Two-panel axial: CT | PSMA PET, 18F tracer. Acquired on Siemens Biograph mCT Flow 20. PET matrix 200×200, 4.1 mm in-plane voxel size.
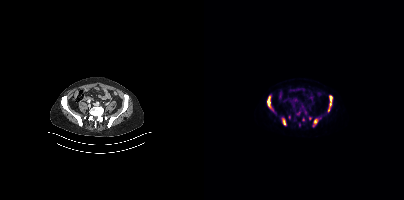
Coordinates are pixels of the whole 404×200 image, on the PET (right) panel. (showing 6 of 7 foci) PSMA-avid tumor lesion bounding boxes (x1, y1, x2, y2): x1=328 y1=95 x2=332 y2=111 | x1=267 y1=99 x2=271 y2=107 | x1=282 y1=118 x2=285 y2=125 | x1=314 y1=119 x2=316 y2=123. Small PSMA-avid foci (2 to 4 PET voxels across) near (center x, center y): (303, 119) | (269, 96).